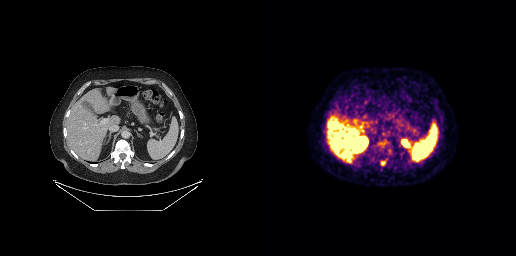
modality: PSMA PET/CT | tracer: [18F]PSMA-1007 | view: axial
Coordinates are pixels of the whole 516×256 image, on the PET (right) panel. Small PSMA-avid focus (2 to 4 PET voxels across) near (center x, center y): (382, 162).